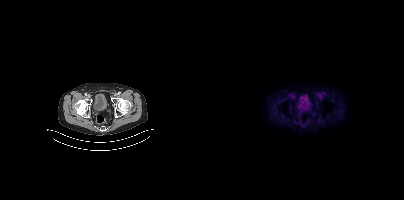
{"modality":"PSMA PET/CT","view":"axial","tracer":"18F-PSMA","image_size":[404,200],"boxes_on":"pet_panel","coord_format":"x0,y0,x1,y1","psma_avid_lesions":false}